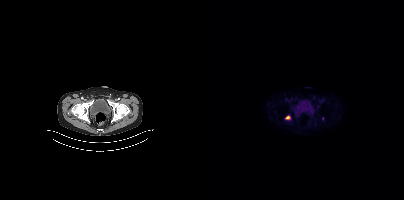
- Two-panel axial: CT | PSMA PET, [18F]PSMA-1007 tracer
- acquired on Siemens Biograph mCT Flow 20
- slice 58 of 377
- PET matrix 200×200, 4.1 mm in-plane voxel size
Findings: Coordinates are pixels of the whole 404×200 image, on the PET (right) panel. PSMA-avid tumor lesion bounding box (x0, y0)-(x1, y1): (285, 116)-(289, 119).